Paired axial CT (left) and PSMA PET (right), [68Ga]Ga-PSMA-11 tracer. Slice position z = -684 mm. PET matrix 168×168, 4.1 mm in-plane voxel size.
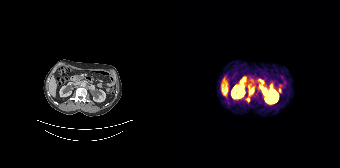
Coordinates are pixels of the whole 340×168 image, on the PET (right) panel. PSMA-avid tumor lesion bounding box (x1, y1, x2, y2): x1=249 y1=89 x2=253 y2=93. Small PSMA-avid focus (2 to 4 PET voxels across) near (center x, center y): (247, 99).